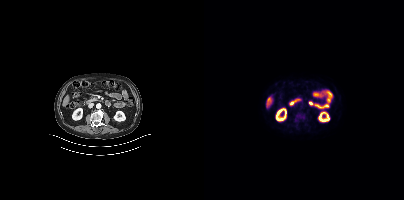
This slice has no annotated PSMA-avid lesion.
modality: PSMA PET/CT | tracer: [18F]PSMA-1007 | view: axial | PET matrix: 200×200